Paired axial CT (left) and PSMA PET (right), 18F-PSMA tracer. Acquired on Siemens Biograph mCT Flow 20. Slice 276 of 466.
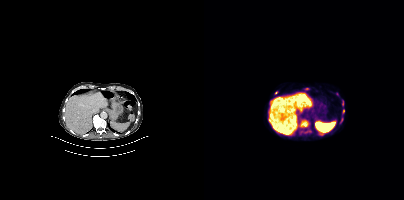
Coordinates are pixels of the whole 404×200 image, on the PET (right) panel. PSMA-avid tumor lesion bounding boxes (partial; 2 more foci not listed):
| # | x0 | y0 | x1 | y1 |
|---|---|---|---|---|
| 1 | 300 | 120 | 308 | 127 |
| 2 | 342 | 109 | 344 | 113 |
| 3 | 342 | 101 | 343 | 105 |
Small PSMA-avid focus (2 to 4 PET voxels across) near (center x, center y): (275, 92).